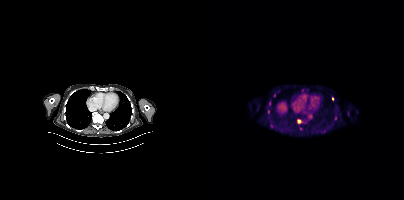
Two-panel axial: CT | PSMA PET, [18F]PSMA-1007 tracer. Coordinates are pixels of the whole 404×200 image, on the PET (right) panel. Small PSMA-avid foci (2 to 4 PET voxels across) near (center x, center y): (332, 99); (268, 112); (274, 95); (298, 120).